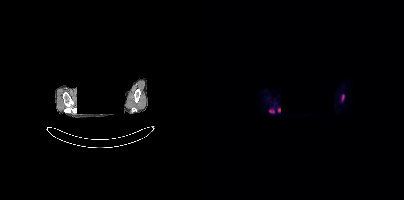
Findings: Coordinates are pixels of the whole 404×200 image, on the PET (right) panel. PSMA-avid tumor lesion bounding boxes (x0, y0)-(x1, y1): (269, 110)-(274, 112); (342, 95)-(344, 100); (278, 108)-(280, 112).
Technique: Paired axial CT (left) and PSMA PET (right), 18F-PSMA tracer. PET matrix 200×200, 4.1 mm in-plane voxel size.
Note: De-identified by setting a box covering the face to black before release.